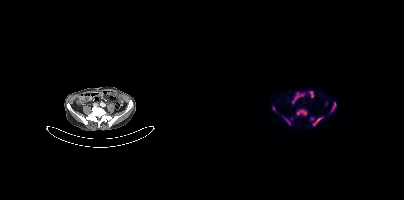
Coordinates are pixels of the whole 404×200 image, on the PET (right) panel. PSMA-avid tumor lesion bounding boxes (x0,y0,x1,y1): [297,109,306,115]; [331,102,336,111]; [313,117,322,125]; [282,116,290,124]; [273,107,275,111]. Small PSMA-avid foci (2 to 4 PET voxels across) near (center x, center y): (291, 118); (311, 118).